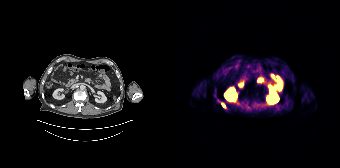
Coordinates are pixels of the whole 340×168 image, on the PET (right) panel. PSMA-avid tumor lesion bounding box (x0, y0)-(x1, y1): (222, 103)-(225, 107). Left: CT. Right: PSMA PET, same axial level, [68Ga]Ga-PSMA-11 tracer. PET matrix 168×168, 4.1 mm in-plane voxel size.